Technique: Left: CT. Right: PSMA PET, same axial level, 18F-PSMA tracer.
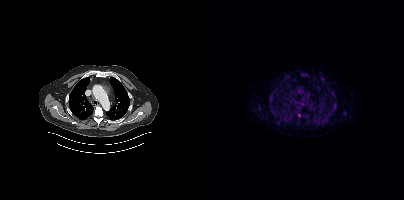
Findings: Coordinates are pixels of the whole 404×200 image, on the PET (right) panel. (showing 11 of 12 foci) PSMA-avid tumor lesion bounding boxes (x1, y1, x2, y2): x1=342 y1=111 x2=346 y2=116 | x1=301 y1=73 x2=307 y2=76 | x1=298 y1=113 x2=301 y2=117 | x1=327 y1=113 x2=332 y2=119 | x1=270 y1=91 x2=274 y2=95 | x1=334 y1=104 x2=336 y2=108 | x1=307 y1=119 x2=311 y2=123. Small PSMA-avid foci (2 to 4 PET voxels across) near (center x, center y): (270, 105) | (323, 81) | (279, 119) | (277, 114).